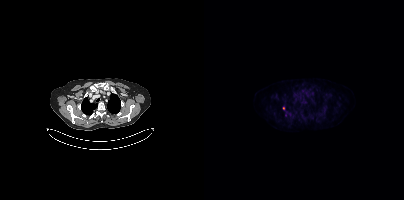
Two-panel axial: CT | PSMA PET, [18F]PSMA-1007 tracer. PET matrix 200×200, 4.1 mm in-plane voxel size. Only PSMA-avid lesion pieces thinner than 2 PET voxels on this slice (not listed).